- Left: CT. Right: PSMA PET, same axial level, 68Ga tracer
- acquired on Siemens Biograph mCT Flow 20
- slice 196 of 397
- PET matrix 200×200, 4.1 mm in-plane voxel size
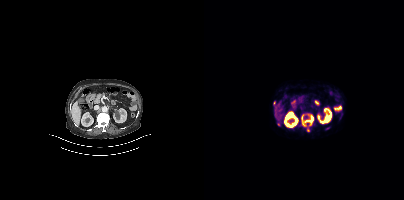
Findings: Coordinates are pixels of the whole 404×200 image, on the PET (right) panel. (showing 5 of 6 foci) PSMA-avid tumor lesion bounding box (x0,y0,x1,y1): [301,114,313,126]. Small PSMA-avid foci (2 to 4 PET voxels across) near (center x, center y): (274, 102); (279, 123); (308, 130); (310, 124).